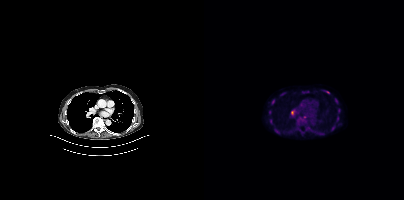
Findings: Coordinates are pixels of the whole 404×200 image, on the PET (right) panel. PSMA-avid tumor lesion bounding boxes (x0,y0,x1,y1): [335,98,338,103], [338,108,340,112], [337,116,339,120]. Small PSMA-avid foci (2 to 4 PET voxels across) near (center x, center y): (327, 92), (292, 112), (270, 121), (272, 102), (269, 112).
- Paired axial CT (left) and PSMA PET (right), 18F tracer
- slice 261 of 401